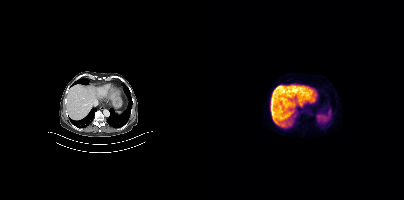
modality: PSMA PET/CT | tracer: 18F-PSMA | view: axial
No tumor lesions annotated on this slice.